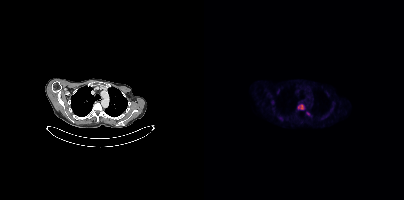
Coordinates are pixels of the whole 404×200 image, on the PET (right) panel. PSMA-avid tumor lesion bounding boxes (x0,y0,x1,y1): [298,104,304,109], [306,112,310,115]. Small PSMA-avid foci (2 to 4 PET voxels across) near (center x, center y): (322, 118), (328, 94).